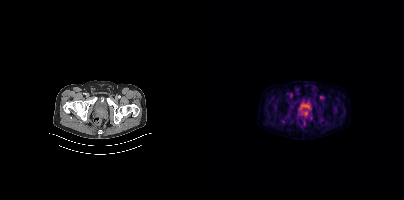
Coordinates are pixels of the whole 404×200 image, on the PET (right) panel. PSMA-avid tumor lesion bounding box (x0, y0)-(x1, y1): (303, 111)-(308, 116).